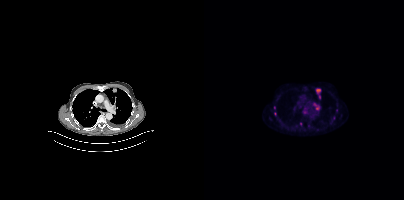
modality: PSMA PET/CT | tracer: 18F | view: axial
Coordinates are pixels of the whole 404×200 image, on the PET (right) panel. (showing 5 of 6 foci) PSMA-avid tumor lesion bounding boxes (x0, y0)-(x1, y1): (312, 102)-(319, 109) / (316, 88)-(320, 98). Small PSMA-avid foci (2 to 4 PET voxels across) near (center x, center y): (304, 111) / (274, 107) / (300, 123).